Technique: Paired axial CT (left) and PSMA PET (right), 68Ga-PSMA tracer. acquired on Siemens Biograph mCT Flow 20. slice position z = -1416 mm.
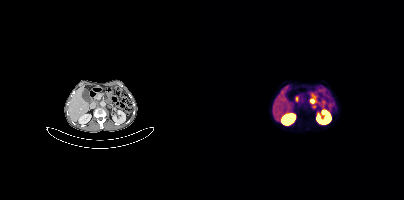
Findings: Coordinates are pixels of the whole 404×200 image, on the PET (right) panel. PSMA-avid tumor lesion bounding box (x1, y1, x2, y2): x1=310 y1=95 x2=316 y2=103.